De-identified by setting a box covering the face to black before release. Two-panel axial: CT | PSMA PET, 18F-PSMA tracer. Acquired on Siemens Biograph mCT Flow 20. PET matrix 200×200, 4.1 mm in-plane voxel size.
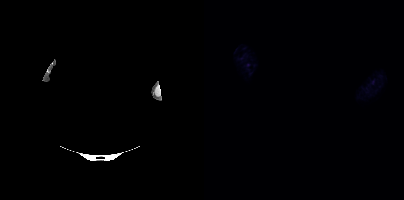
No tumor lesions annotated on this slice.